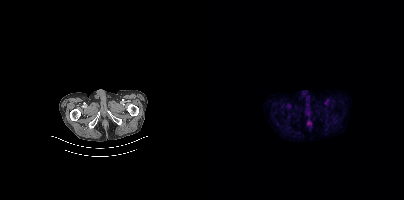
Negative for PSMA-avid disease on this slice.